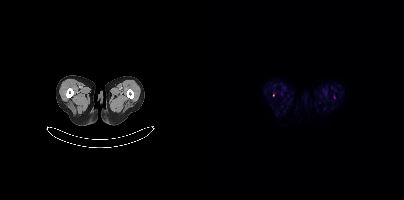
Technique: Two-panel axial: CT | PSMA PET, [18F]PSMA-1007 tracer. acquired on Siemens Biograph mCT Flow 20. PET matrix 200×200, 4.1 mm in-plane voxel size.
Findings: Coordinates are pixels of the whole 404×200 image, on the PET (right) panel. Small PSMA-avid focus (2 to 4 PET voxels across) near (center x, center y): (273, 95).